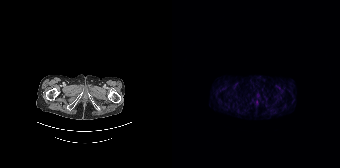
{"modality":"PSMA PET/CT","view":"axial","tracer":"[68Ga]Ga-PSMA-11","image_size":[340,168],"boxes_on":"pet_panel","coord_format":"x0,y0,x1,y1","psma_avid_lesions":false}